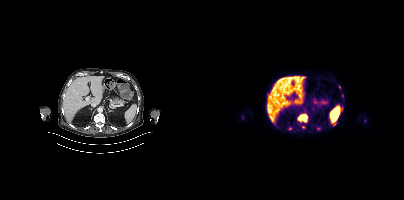
{"modality":"PSMA PET/CT","view":"axial","tracer":"18F","image_size":[404,200],"boxes_on":"pet_panel","coord_format":"x0,y0,x1,y1","lesion_bboxes":[[298,114,307,121]],"small_foci_centers":[[318,128],[303,127],[289,128],[334,124],[342,95],[339,86],[342,106],[339,104]]}